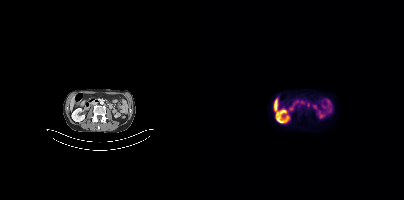
{"modality":"PSMA PET/CT","view":"axial","tracer":"18F","image_size":[404,200],"boxes_on":"pet_panel","coord_format":"x0,y0,x1,y1","lesion_bboxes":[[307,102,310,107]],"small_foci_centers":[[302,102]]}